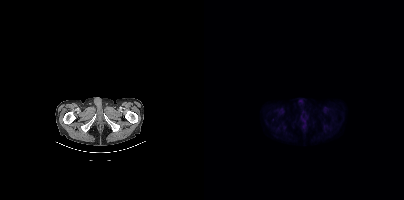
- Paired axial CT (left) and PSMA PET (right), [18F]PSMA-1007 tracer
- acquired on Siemens Biograph mCT Flow 20
Findings: Negative for PSMA-avid disease on this slice.